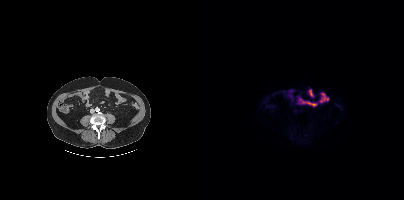
This slice has no annotated PSMA-avid lesion.